Two-panel axial: CT | PSMA PET, 18F-PSMA tracer. Acquired on GE Discovery 690. Slice position z = -158 mm. PET matrix 256×256, 2.7 mm in-plane voxel size.
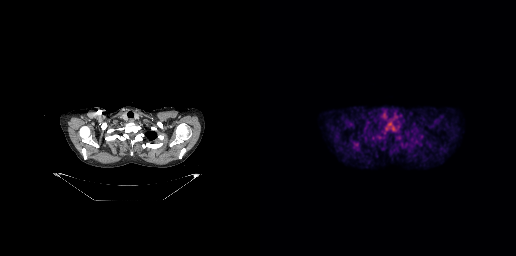
Coordinates are pixels of the whole 516×256 image, on the PET (right) panel. PSMA-avid tumor lesion bounding boxes:
| # | x0 | y0 | x1 | y1 |
|---|---|---|---|---|
| 1 | 386 | 119 | 396 | 131 |